modality: PSMA PET/CT | tracer: 18F | view: axial
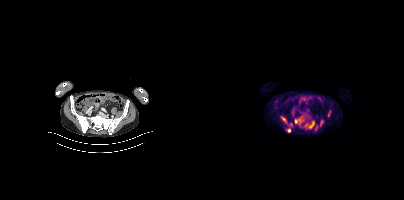
Coordinates are pixels of the whole 404×200 image, on the PET (right) panel. PSMA-avid tumor lesion bounding boxes (x0, y0)-(x1, y1): (295, 117)-(304, 125); (304, 121)-(314, 128); (320, 121)-(322, 125). Small PSMA-avid foci (2 to 4 PET voxels across) near (center x, center y): (289, 129); (328, 115); (315, 127).